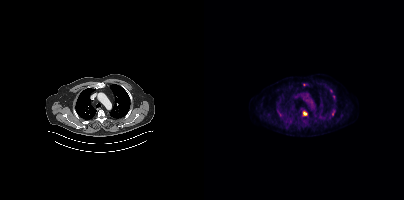
Findings: Coordinates are pixels of the whole 404×200 image, on the PET (right) panel. PSMA-avid tumor lesion bounding boxes (x0, y0)-(x1, y1): (332, 109)-(335, 115) | (303, 111)-(307, 115) | (279, 112)-(281, 116). Small PSMA-avid foci (2 to 4 PET voxels across) near (center x, center y): (290, 121) | (304, 84) | (330, 90).
Technique: Paired axial CT (left) and PSMA PET (right), 18F tracer.